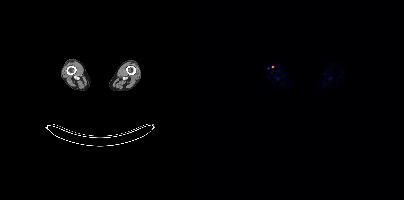
Coordinates are pixels of the whole 404×200 image, on the PET (right) panel. Small PSMA-avid focus (2 to 4 PET voxels across) near (center x, center y): (272, 66).